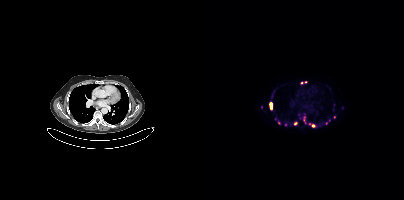
Paired axial CT (left) and PSMA PET (right), 68Ga-PSMA tracer. Slice position z = -1061 mm.
Coordinates are pixels of the whole 404×200 image, on the PET (right) panel. PSMA-avid tumor lesion bounding boxes (partial; 3 more foci not listed):
| # | x0 | y0 | x1 | y1 |
|---|---|---|---|---|
| 1 | 270 | 102 | 272 | 109 |
| 2 | 303 | 118 | 305 | 123 |
Small PSMA-avid foci (2 to 4 PET voxels across) near (center x, center y): (295, 123); (313, 125); (334, 117); (278, 122); (285, 124); (301, 82); (309, 123); (326, 123).